Technique: Paired axial CT (left) and PSMA PET (right), 18F tracer. acquired on Siemens Biograph mCT Flow 20. PET matrix 200×200, 4.1 mm in-plane voxel size.
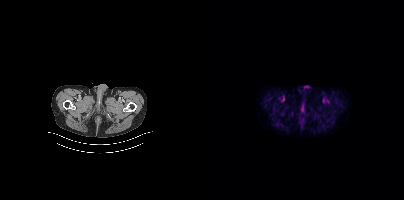
Findings: This slice has no annotated PSMA-avid lesion.